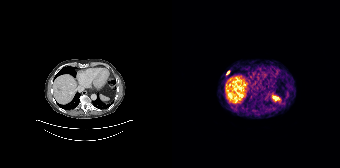
Coordinates are pixels of the whole 340×168 image, on the PET (right) panel. Small PSMA-avid focus (2 to 4 PET voxels across) near (center x, center y): (228, 72).